Two-panel axial: CT | PSMA PET, 18F-PSMA tracer. Acquired on Siemens Biograph mCT Flow 20. PET matrix 200×200, 4.1 mm in-plane voxel size.
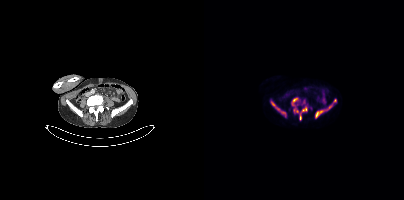
Coordinates are pixels of the whole 404×200 image, on the PET (right) panel. PSMA-avid tumor lesion bounding boxes (x0,y0,x1,y1): [315,104,332,117]; [271,102,285,114]; [292,98,297,105]; [302,107,307,111]; [299,113,301,120]; [294,109,298,112]. Small PSMA-avid focus (2 to 4 PET voxels across) near (center x, center y): (334, 100).